- Two-panel axial: CT | PSMA PET, 18F tracer
- slice position z = -1099 mm
- PET matrix 200×200, 4.1 mm in-plane voxel size
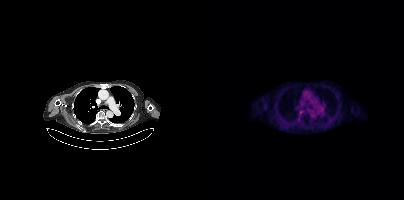
Findings: Negative for PSMA-avid disease on this slice.